Technique: Left: CT. Right: PSMA PET, same axial level, 18F tracer. PET matrix 200×200, 4.1 mm in-plane voxel size.
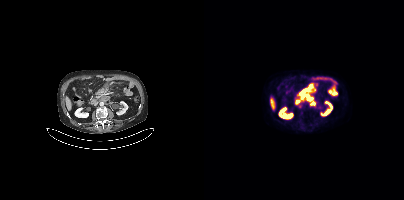
Findings: Coordinates are pixels of the whole 404×200 image, on the PET (right) panel. PSMA-avid tumor lesion bounding box (x1, y1, x2, y2): x1=303 y1=84 x2=312 y2=94. Small PSMA-avid foci (2 to 4 PET voxels across) near (center x, center y): (302, 95) / (300, 106).